Technique: Left: CT. Right: PSMA PET, same axial level, [18F]PSMA-1007 tracer. slice position z = -712 mm. PET matrix 200×200, 4.1 mm in-plane voxel size.
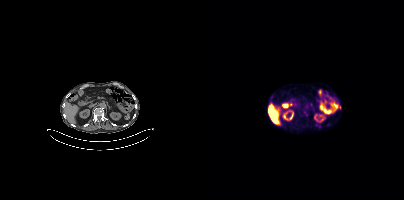
Findings: Coordinates are pixels of the whole 404×200 image, on the PET (right) panel. (showing 2 of 3 foci) Small PSMA-avid foci (2 to 4 PET voxels across) near (center x, center y): (339, 107); (319, 126).